- Left: CT. Right: PSMA PET, same axial level, 18F-PSMA tracer
- slice 368 of 385
- facial anatomy redacted by setting a rectangular region of the head to black
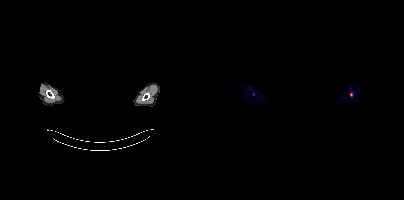
Findings: Coordinates are pixels of the whole 404×200 image, on the PET (right) panel. Small PSMA-avid foci (2 to 4 PET voxels across) near (center x, center y): (351, 94) | (253, 94).